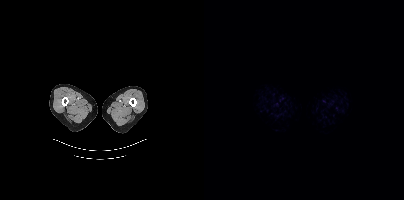
{"modality":"PSMA PET/CT","view":"axial","tracer":"18F","image_size":[404,200],"boxes_on":"pet_panel","coord_format":"x0,y0,x1,y1","psma_avid_lesions":false}